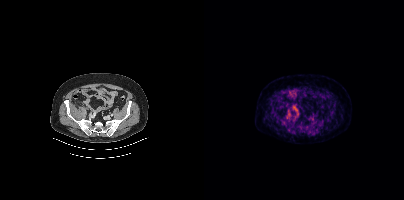
Coordinates are pixels of the whole 404×200 image, on the PET (right) panel. Small PSMA-avid focus (2 to 4 PET voxels across) near (center x, center y): (288, 113).
modality: PSMA PET/CT | tracer: 18F-PSMA | view: axial